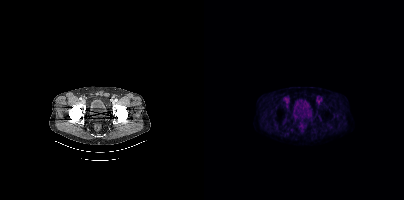
No tumor lesions annotated on this slice.